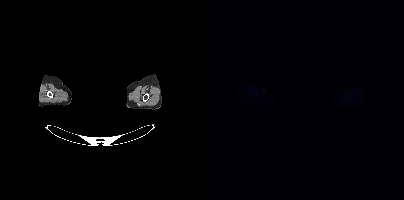
modality: PSMA PET/CT | tracer: 18F | view: axial | PET matrix: 200×200 | de-identification: privacy mask over head
No tumor lesions annotated on this slice.